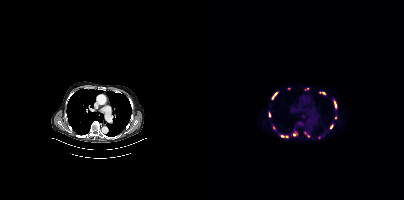
Coordinates are pixels of the whole 404×200 image, on the PET (right) panel. (showing 13 of 19 foci) PSMA-avid tumor lesion bounding boxes (x0, y0)-(x1, y1): (272, 92)-(277, 99); (334, 102)-(336, 107); (269, 112)-(270, 117). Small PSMA-avid foci (2 to 4 PET voxels across) near (center x, center y): (331, 126); (323, 93); (294, 134); (282, 136); (303, 116); (308, 135); (307, 88); (335, 117); (286, 136); (273, 127).